Two-panel axial: CT | PSMA PET, [18F]PSMA-1007 tracer. Slice 80 of 429.
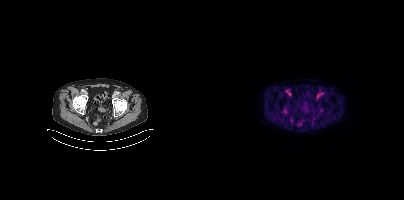
Coordinates are pixels of the whole 404×200 image, on the PET (right) panel. Small PSMA-avid focus (2 to 4 PET voxels across) near (center x, center y): (284, 110).